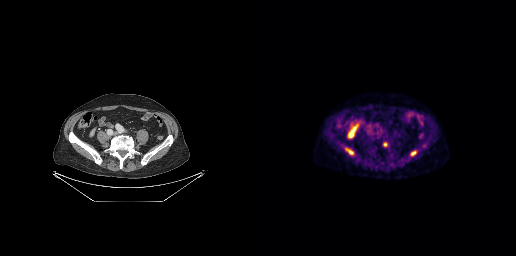
Coordinates are pixels of the whole 516×256 image, on the PET (right) panel. (showing 2 of 3 foci) PSMA-avid tumor lesion bounding box (x0, y0)-(x1, y1): (411, 150)-(416, 156). Small PSMA-avid focus (2 to 4 PET voxels across) near (center x, center y): (346, 150).
modality: PSMA PET/CT | tracer: 18F-PSMA | view: axial